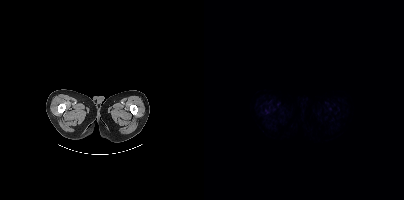
modality: PSMA PET/CT | tracer: 18F-PSMA | view: axial
No tumor lesions annotated on this slice.